modality: PSMA PET/CT | tracer: [18F]PSMA-1007 | view: axial | PET matrix: 200×200
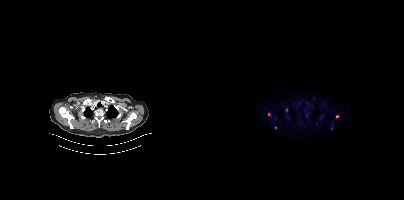
Coordinates are pixels of the whole 404×200 image, on the PET (right) panel. Small PSMA-avid foci (2 to 4 PET voxels across) near (center x, center y): (286, 110) | (268, 114) | (336, 116) | (275, 127).